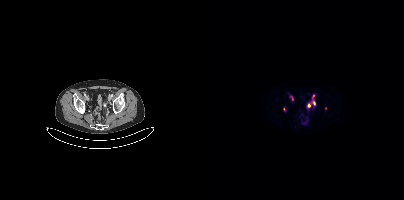
modality: PSMA PET/CT | tracer: 68Ga-PSMA | view: axial | PET matrix: 200×200
Coordinates are pixels of the whole 404×200 image, on the PET (right) panel. (showing 5 of 7 foci) PSMA-avid tumor lesion bounding box (x1, y1, x2, y2): x1=312 y1=100 x2=315 y2=105. Small PSMA-avid foci (2 to 4 PET voxels across) near (center x, center y): (291, 97) / (309, 105) / (325, 108) / (313, 95).